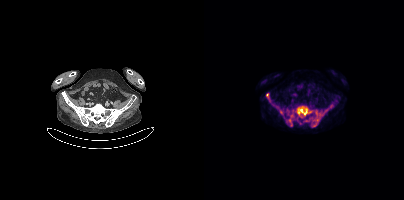
Findings: Coordinates are pixels of the whole 404×200 image, on the PET (right) panel. (showing 6 of 10 foci) PSMA-avid tumor lesion bounding boxes (x0,y0,x1,y1): [297,106,308,120]; [304,115,321,127]; [286,114,293,126]; [266,93,268,98]. Small PSMA-avid foci (2 to 4 PET voxels across) near (center x, center y): (276, 106); (300, 123).
- Two-panel axial: CT | PSMA PET, [18F]PSMA-1007 tracer
- acquired on Siemens Biograph mCT Flow 20
- PET matrix 200×200, 4.1 mm in-plane voxel size